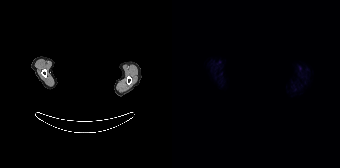
de-identification: face masked with black rectangle | modality: PSMA PET/CT | tracer: [18F]PSMA-1007 | view: axial | PET matrix: 168×168
No tumor lesions annotated on this slice.